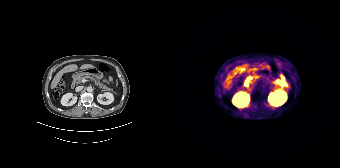
Technique: Paired axial CT (left) and PSMA PET (right), 68Ga-PSMA tracer. slice 112 of 195.
Findings: No PSMA-avid tumor lesions on this slice.